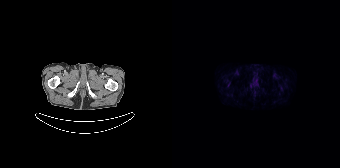
{"modality":"PSMA PET/CT","view":"axial","tracer":"18F","image_size":[340,168],"boxes_on":"pet_panel","coord_format":"x0,y0,x1,y1","psma_avid_lesions":false}